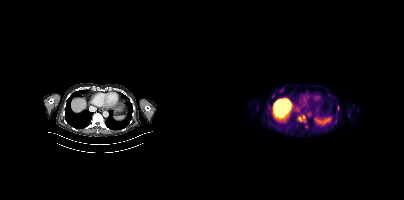
Paired axial CT (left) and PSMA PET (right), 18F tracer. Acquired on Siemens Biograph mCT Flow 20. Slice position z = -603 mm. Only PSMA-avid lesion pieces thinner than 2 PET voxels on this slice (not listed).